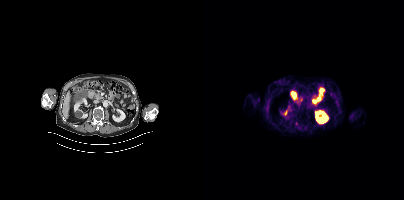
- Left: CT. Right: PSMA PET, same axial level, 18F tracer
- acquired on Siemens Biograph mCT Flow 20
- slice 198 of 427
- PET matrix 200×200, 4.1 mm in-plane voxel size
Findings: Negative for PSMA-avid disease on this slice.